Technique: Two-panel axial: CT | PSMA PET, [18F]PSMA-1007 tracer. acquired on Siemens Biograph mCT Flow 20. slice position z = -1426 mm. PET matrix 200×200, 4.1 mm in-plane voxel size.
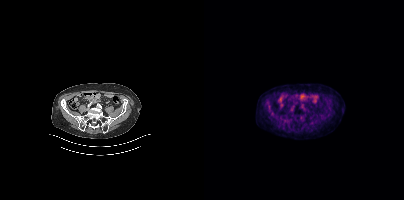
Findings: No tumor lesions annotated on this slice.